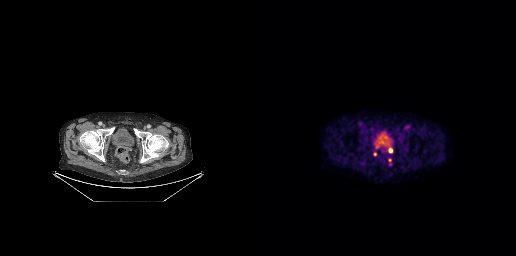
Coordinates are pixels of the whole 516×256 image, on the PET (right) panel. Small PSMA-avid focus (2 to 4 PET voxels across) near (center x, center y): (390, 150).
modality: PSMA PET/CT | tracer: 18F-PSMA | view: axial | PET matrix: 256×256